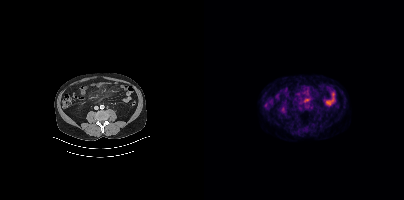
{"modality":"PSMA PET/CT","view":"axial","tracer":"18F-PSMA","image_size":[404,200],"boxes_on":"pet_panel","coord_format":"x0,y0,x1,y1","psma_avid_lesions":false}